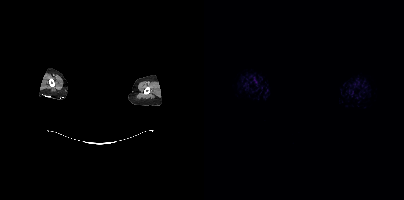
Technique: Paired axial CT (left) and PSMA PET (right), 18F tracer. PET matrix 200×200, 4.1 mm in-plane voxel size.
Note: An anonymization step blacked out a rectangle over the head in this scan.
Findings: This slice has no annotated PSMA-avid lesion.